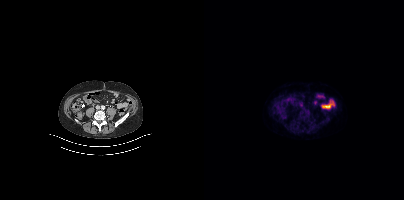
Technique: Paired axial CT (left) and PSMA PET (right), 18F-PSMA tracer. acquired on Siemens Biograph mCT Flow 20. slice position z = -770 mm. PET matrix 200×200, 4.1 mm in-plane voxel size.
Findings: Negative for PSMA-avid disease on this slice.